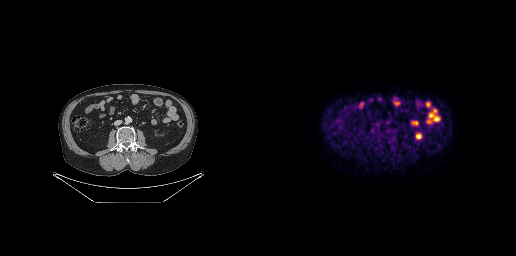
Left: CT. Right: PSMA PET, same axial level, 18F-PSMA tracer. Acquired on GE Discovery 690. Slice position z = -542 mm. No tumor lesions annotated on this slice.